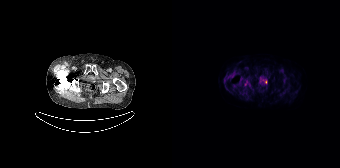
{"image_size":[340,168],"boxes_on":"pet_panel","coord_format":"x0,y0,x1,y1","lesion_bboxes":[[263,79,267,83]],"modality":"PSMA PET/CT","view":"axial","tracer":"18F-PSMA"}